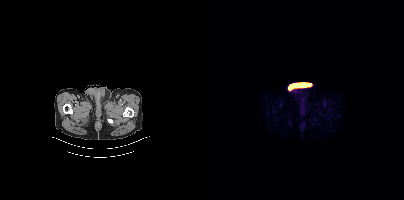
{"image_size":[404,200],"boxes_on":"pet_panel","coord_format":"x0,y0,x1,y1","psma_avid_lesions":false,"modality":"PSMA PET/CT","view":"axial","tracer":"[18F]PSMA-1007"}